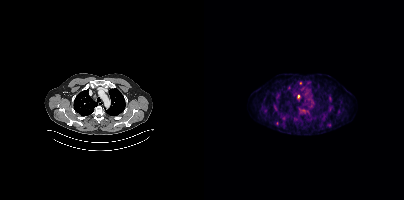
Coordinates are pixels of the whole 404×200 image, on the PET (right) panel. Small PSMA-avid foci (2 to 4 PET voxels across) near (center x, center y): (298, 96) | (302, 111) | (277, 123) | (307, 111) | (300, 83) | (295, 119) | (327, 124). Paired axial CT (left) and PSMA PET (right), [18F]PSMA-1007 tracer.